Two-panel axial: CT | PSMA PET, 68Ga-PSMA tracer.
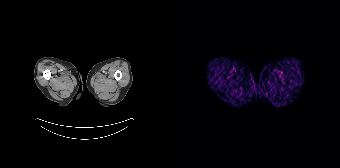
Negative for PSMA-avid disease on this slice.